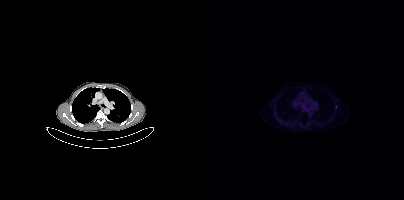
Only PSMA-avid lesion pieces thinner than 2 PET voxels on this slice (not listed).